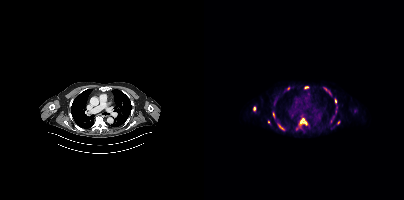
Coordinates are pixels of the whole 404×200 image, on the PET (right) panel. (showing 10 of 13 foci) PSMA-avid tumor lesion bounding boxes (x0, y0)-(x1, y1): (299, 118)-(307, 125) / (304, 86)-(308, 88) / (278, 124)-(283, 129) / (335, 99)-(336, 103) / (273, 112)-(274, 117). Small PSMA-avid foci (2 to 4 PET voxels across) near (center x, center y): (288, 88) / (325, 89) / (254, 108) / (338, 122) / (268, 121).
modality: PSMA PET/CT | tracer: 18F-PSMA | view: axial | PET matrix: 200×200